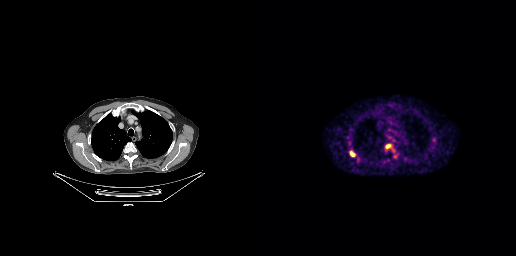
Technique: Left: CT. Right: PSMA PET, same axial level, 68Ga-PSMA tracer. slice position z = -386 mm.
Findings: Coordinates are pixels of the whole 516×256 image, on the PET (right) panel. (showing 3 of 4 foci) PSMA-avid tumor lesion bounding box (x0, y0)-(x1, y1): (350, 151)-(354, 156). Small PSMA-avid foci (2 to 4 PET voxels across) near (center x, center y): (387, 146) / (358, 159).